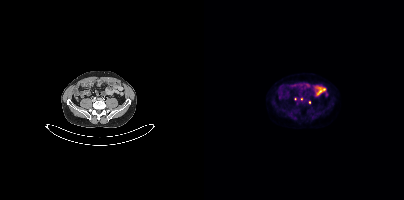
Coordinates are pixels of the whole 404×200 image, on the PET (right) panel. Small PSMA-avid foci (2 to 4 PET voxels across) near (center x, center y): (295, 99); (301, 99); (309, 102). Paired axial CT (left) and PSMA PET (right), 18F tracer.